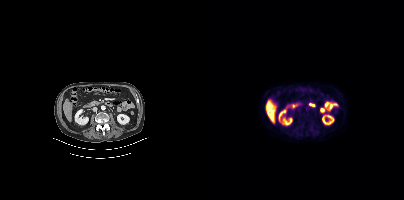
Findings: No tumor lesions annotated on this slice.
- Two-panel axial: CT | PSMA PET, 18F-PSMA tracer
- slice 171 of 429